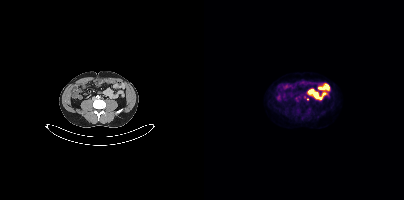
Technique: Two-panel axial: CT | PSMA PET, 18F-PSMA tracer. PET matrix 200×200, 4.1 mm in-plane voxel size.
Findings: Coordinates are pixels of the whole 404×200 image, on the PET (right) panel. Small PSMA-avid focus (2 to 4 PET voxels across) near (center x, center y): (307, 98).